Two-panel axial: CT | PSMA PET, 18F-PSMA tracer. Slice position z = -1300 mm. PET matrix 200×200, 4.1 mm in-plane voxel size.
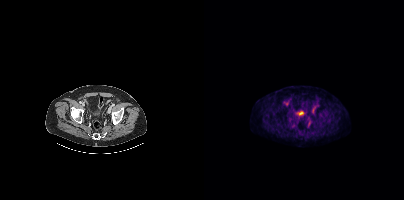
Negative for PSMA-avid disease on this slice.